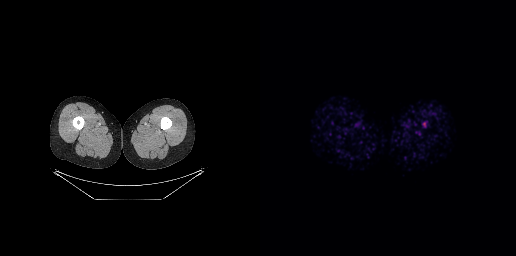
{"modality":"PSMA PET/CT","view":"axial","tracer":"[68Ga]Ga-PSMA-11","image_size":[516,256],"boxes_on":"pet_panel","coord_format":"x0,y0,x1,y1","psma_avid_lesions":false}